Left: CT. Right: PSMA PET, same axial level, 18F tracer. Acquired on Siemens Biograph mCT Flow 20. Slice 311 of 431.
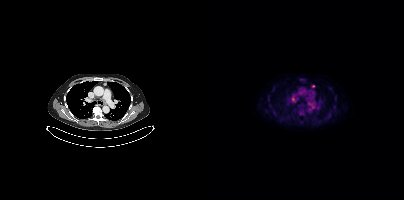
Coordinates are pixels of the whole 404×200 image, on the PET (right) panel. PSMA-avid tumor lesion bounding boxes:
| # | x0 | y0 | x1 | y1 |
|---|---|---|---|---|
| 1 | 311 | 105 | 319 | 109 |
Small PSMA-avid foci (2 to 4 PET voxels across) near (center x, center y): (313, 86); (293, 99); (308, 103).